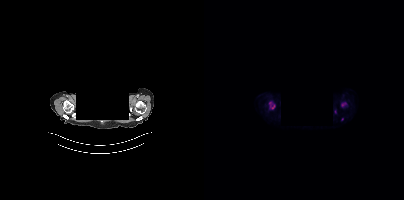
- an anonymization step blacked out a rectangle over the head in this scan
- Two-panel axial: CT | PSMA PET, 18F tracer
- slice position z = -932 mm
- PET matrix 200×200, 4.1 mm in-plane voxel size
Findings: Coordinates are pixels of the whole 404×200 image, on the PET (right) panel. Small PSMA-avid foci (2 to 4 PET voxels across) near (center x, center y): (273, 106) / (342, 119).